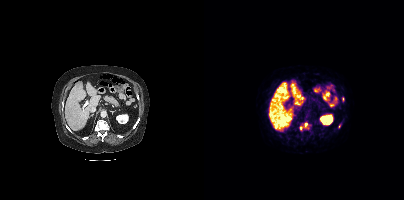
Technique: Left: CT. Right: PSMA PET, same axial level, 68Ga tracer. slice position z = 597 mm. PET matrix 200×200, 4.1 mm in-plane voxel size.
Findings: Coordinates are pixels of the whole 404×200 image, on the PET (right) panel. (showing 2 of 4 foci) PSMA-avid tumor lesion bounding boxes (x0,y0,x1,y1): [300,122,307,128] [342,97,344,101].